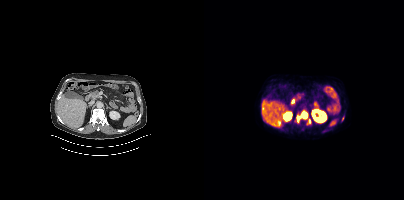
Coordinates are pixels of the whole 404×200 image, on the PET (right) panel. PSMA-avid tumor lesion bounding box (x0, y0)-(x1, y1): (297, 112)-(307, 121). Small PSMA-avid focus (2 to 4 PET voxels across) near (center x, center y): (309, 121).
modality: PSMA PET/CT | tracer: [18F]PSMA-1007 | view: axial | PET matrix: 200×200